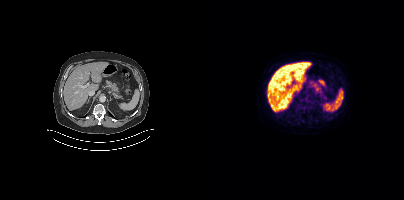
Two-panel axial: CT | PSMA PET, 18F tracer. PET matrix 200×200, 4.1 mm in-plane voxel size. Coordinates are pixels of the whole 404×200 image, on the PET (right) panel. PSMA-avid tumor lesion bounding box (x1, y1, x2, y2): x1=309 y1=101 x2=313 y2=105. Small PSMA-avid focus (2 to 4 PET voxels across) near (center x, center y): (297, 111).